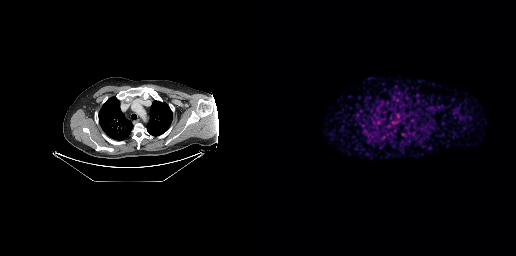
{"modality":"PSMA PET/CT","view":"axial","tracer":"68Ga","image_size":[516,256],"boxes_on":"pet_panel","coord_format":"x0,y0,x1,y1","psma_avid_lesions":false}